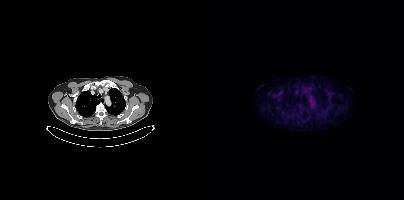
- Two-panel axial: CT | PSMA PET, 18F-PSMA tracer
- PET matrix 200×200, 4.1 mm in-plane voxel size
Findings: Negative for PSMA-avid disease on this slice.